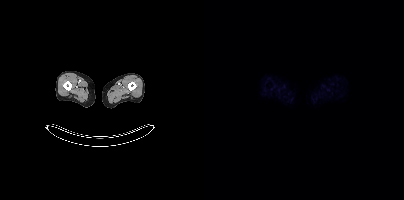
- Two-panel axial: CT | PSMA PET, [18F]PSMA-1007 tracer
Findings: No tumor lesions annotated on this slice.